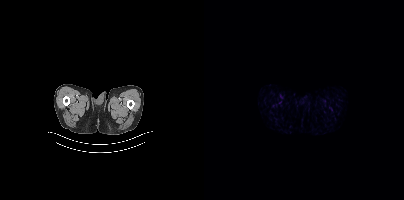
Findings: No tumor lesions annotated on this slice.
Technique: Two-panel axial: CT | PSMA PET, [18F]PSMA-1007 tracer. slice 8 of 411. PET matrix 200×200, 4.1 mm in-plane voxel size.